Left: CT. Right: PSMA PET, same axial level, 18F tracer. Acquired on Siemens Biograph mCT Flow 20. Slice position z = -1711 mm. PET matrix 200×200, 4.1 mm in-plane voxel size.
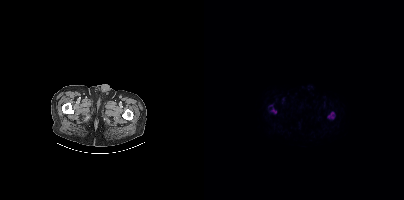
Coordinates are pixels of the whole 404×200 image, on the PET (right) panel. (showing 2 of 3 foci) PSMA-avid tumor lesion bounding boxes (x0, y0)-(x1, y1): (328, 112)-(334, 118) | (271, 108)-(276, 113).